Left: CT. Right: PSMA PET, same axial level, 18F tracer. PET matrix 200×200, 4.1 mm in-plane voxel size.
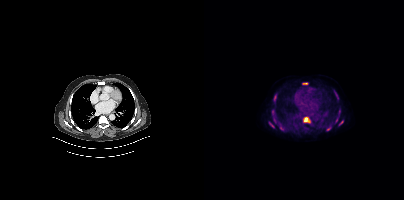
Coordinates are pixels of the whole 404×200 image, on the PET (right) panel. (showing 11 of 12 foci) PSMA-avid tumor lesion bounding boxes (x0, y0)-(x1, y1): (303, 117)-(310, 122) | (326, 125)-(331, 130) | (273, 115)-(276, 119) | (273, 96)-(276, 101) | (339, 120)-(343, 125) | (269, 122)-(274, 127) | (335, 117)-(338, 122) | (302, 83)-(307, 84). Small PSMA-avid foci (2 to 4 PET voxels across) near (center x, center y): (283, 128) | (273, 110) | (333, 90).